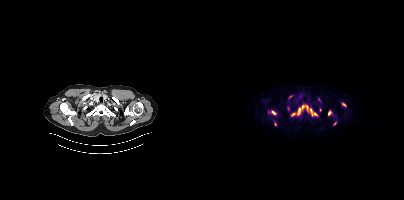
{"modality":"PSMA PET/CT","view":"axial","tracer":"18F","image_size":[404,200],"boxes_on":"pet_panel","coord_format":"x0,y0,x1,y1","partial":true,"lesion_bboxes":[[310,109,317,116],[297,108,300,115],[271,110,276,114],[291,113,295,116],[328,111,330,115]],"small_foci_centers":[[275,124],[318,99],[344,104],[320,110],[335,123],[302,107]]}